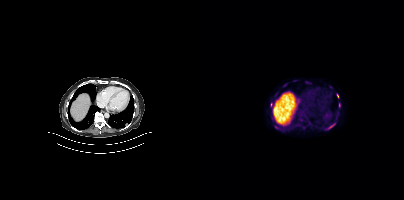
- Left: CT. Right: PSMA PET, same axial level, 18F tracer
- slice position z = -1138 mm
Findings: Coordinates are pixels of the whole 404×200 image, on the PET (right) panel. (showing 4 of 5 foci) PSMA-avid tumor lesion bounding boxes (x0,y0,x1,y1): [326,122,335,129], [274,126,279,129]. Small PSMA-avid foci (2 to 4 PET voxels across) near (center x, center y): (337, 95), (271, 104).